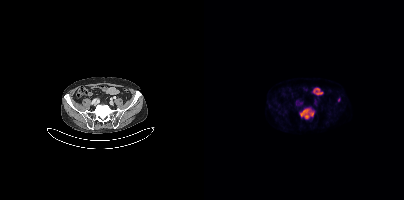
Two-panel axial: CT | PSMA PET, [18F]PSMA-1007 tracer. Acquired on Siemens Biograph mCT Flow 20. Coordinates are pixels of the whole 404×200 image, on the PET (right) panel. PSMA-avid tumor lesion bounding box (x0,y0,x1,y1): [300,108,314,118]. Small PSMA-avid focus (2 to 4 PET voxels across) near (center x, center y): (338, 99).